Technique: Paired axial CT (left) and PSMA PET (right), 18F-PSMA tracer. acquired on GE Discovery 690. slice position z = -374 mm.
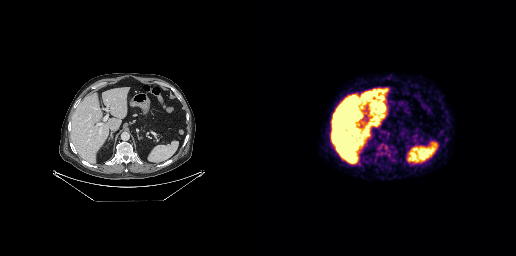
Findings: This slice has no annotated PSMA-avid lesion.